Two-panel axial: CT | PSMA PET, 68Ga-PSMA tracer. Slice 144 of 195.
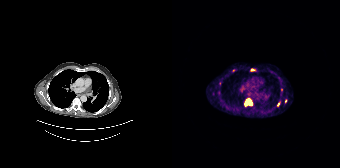
Coordinates are pixels of the whole 340×168 image, on the PET (right) panel. PSMA-avid tumor lesion bounding boxes:
| # | x0 | y0 | x1 | y1 |
|---|---|---|---|---|
| 1 | 245 | 99 | 252 | 105 |
Small PSMA-avid foci (2 to 4 PET voxels across) near (center x, center y): (281, 89); (233, 70); (278, 104); (252, 69); (219, 83); (285, 100).